Two-panel axial: CT | PSMA PET, 18F tracer. Slice 55 of 263.
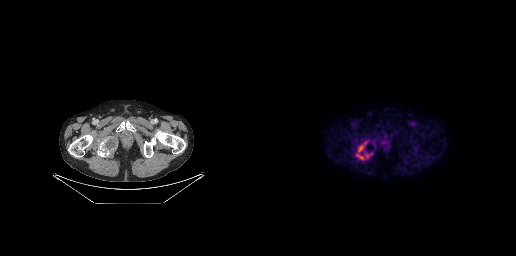
Coordinates are pixels of the whole 516×256 image, on the PET (right) panel. PSMA-avid tumor lesion bounding boxes:
| # | x0 | y0 | x1 | y1 |
|---|---|---|---|---|
| 1 | 356 | 141 | 367 | 159 |
| 2 | 365 | 153 | 372 | 157 |